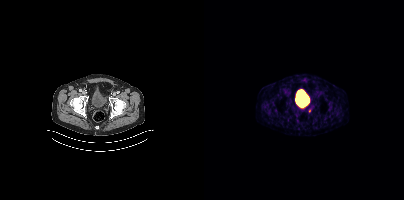
Coordinates are pixels of the whole 404×200 image, on the PET (right) panel. Small PSMA-avid focus (2 to 4 PET voxels across) near (center x, center y): (309, 110). Two-panel axial: CT | PSMA PET, 68Ga-PSMA tracer. Acquired on Siemens Biograph mCT Flow 20. Slice position z = -1060 mm. PET matrix 200×200, 4.1 mm in-plane voxel size.